modality: PSMA PET/CT | tracer: 68Ga | view: axial
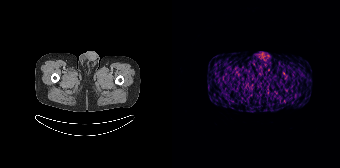
No PSMA-avid tumor lesions on this slice.